Technique: Two-panel axial: CT | PSMA PET, 18F tracer. slice position z = -1346 mm. PET matrix 200×200, 4.1 mm in-plane voxel size.
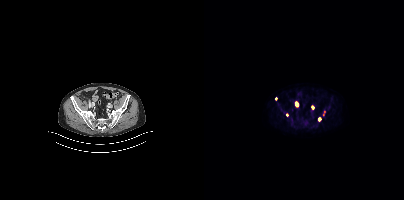
Findings: Coordinates are pixels of the whole 404×200 image, on the PET (right) panel. (showing 2 of 4 foci) PSMA-avid tumor lesion bounding box (x0,y0,x1,y1): [323,111,325,115]. Small PSMA-avid focus (2 to 4 PET voxels across) near (center x, center y): (312, 107).